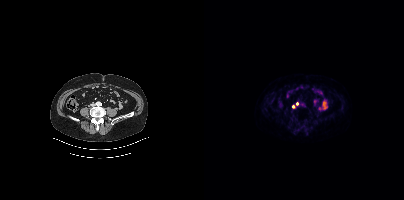
Two-panel axial: CT | PSMA PET, 18F-PSMA tracer. Acquired on Siemens Biograph mCT Flow 20. Slice 149 of 452. Coordinates are pixels of the whole 404×200 image, on the PET (right) panel. (showing 1 of 2 foci) Small PSMA-avid focus (2 to 4 PET voxels across) near (center x, center y): (293, 106).